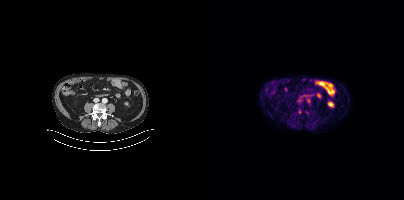
Two-panel axial: CT | PSMA PET, 18F tracer. Acquired on Siemens Biograph mCT Flow 20. Slice position z = -612 mm. Coordinates are pixels of the whole 404×200 image, on the PET (right) panel. Small PSMA-avid focus (2 to 4 PET voxels across) near (center x, center y): (299, 111).